Left: CT. Right: PSMA PET, same axial level, 18F-PSMA tracer. Slice position z = -732 mm. PET matrix 200×200, 4.1 mm in-plane voxel size.
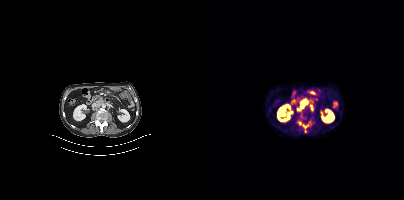
Coordinates are pixels of the whole 404×200 image, on the PET (right) panel. (showing 2 of 4 foci) PSMA-avid tumor lesion bounding boxes (x0, y0)-(x1, y1): (299, 121)-(311, 132) | (297, 99)-(307, 110).